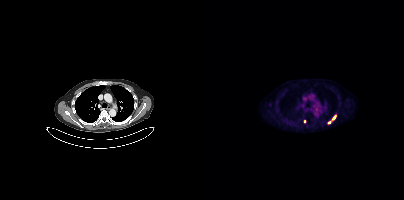
Coordinates are pixels of the whole 404×200 image, on the PET (right) panel. PSMA-avid tumor lesion bounding box (x0,y0,x1,y1): [332,115,336,119]. Small PSMA-avid foci (2 to 4 PET voxels across) near (center x, center y): (329, 122), (304, 121).